- Left: CT. Right: PSMA PET, same axial level, 18F tracer
- PET matrix 200×200, 4.1 mm in-plane voxel size
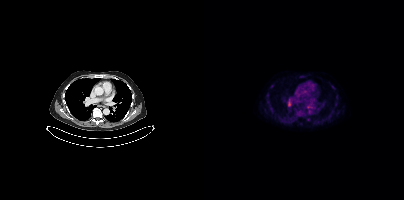
Findings: Coordinates are pixels of the whole 404×200 image, on the PET (right) panel. PSMA-avid tumor lesion bounding box (x1, y1, x2, y2): x1=288 y1=101 x2=291 y2=106. Small PSMA-avid focus (2 to 4 PET voxels across) near (center x, center y): (308, 106).